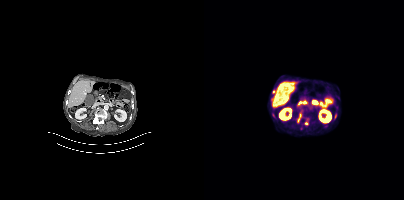
- Two-panel axial: CT | PSMA PET, [18F]PSMA-1007 tracer
- acquired on Siemens Biograph mCT Flow 20
- slice position z = -1298 mm
Findings: Coordinates are pixels of the whole 404×200 image, on the PET (right) panel. PSMA-avid tumor lesion bounding boxes (x0, y0)-(x1, y1): (296, 118)-(301, 123) / (304, 120)-(308, 125) / (334, 114)-(336, 118). Small PSMA-avid foci (2 to 4 PET voxels across) near (center x, center y): (274, 91) / (301, 128).